deidentification: head region blanked (face removed) | modality: PSMA PET/CT | tracer: 18F-PSMA | view: axial | PET matrix: 200×200
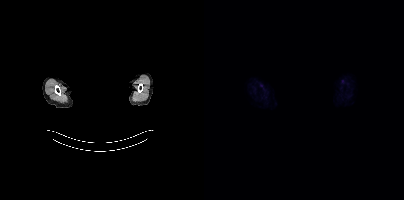
Negative for PSMA-avid disease on this slice.